Left: CT. Right: PSMA PET, same axial level, 68Ga tracer. Acquired on Siemens Biograph 64-4R TruePoint. Slice position z = -275 mm. PET matrix 168×168, 4.1 mm in-plane voxel size.
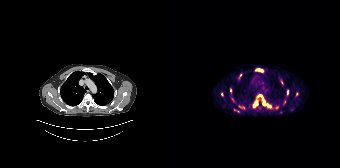
Coordinates are pixels of the whole 340×168 image, on the PET (right) panel. PSMA-avid tumor lesion bounding boxes (partial; 4 more foci not listed):
| # | x0 | y0 | x1 | y1 |
|---|---|---|---|---|
| 1 | 255 | 68 | 263 | 72 |
| 2 | 253 | 101 | 257 | 107 |
| 3 | 262 | 99 | 265 | 105 |
| 4 | 267 | 103 | 270 | 107 |
| 5 | 239 | 74 | 242 | 78 |
| 6 | 287 | 90 | 288 | 95 |
| 7 | 239 | 106 | 244 | 108 |
Small PSMA-avid foci (2 to 4 PET voxels across) near (center x, center y): (230, 90); (222, 94); (260, 96); (277, 107); (296, 93); (234, 109).